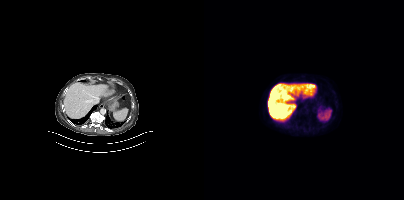
{"modality":"PSMA PET/CT","view":"axial","tracer":"18F","image_size":[404,200],"boxes_on":"pet_panel","coord_format":"x0,y0,x1,y1","psma_avid_lesions":false}